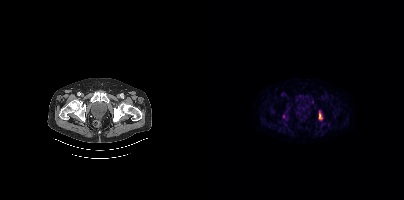
- Left: CT. Right: PSMA PET, same axial level, 18F-PSMA tracer
- slice 76 of 454
Findings: Coordinates are pixels of the whole 404×200 image, on the PET (right) panel. PSMA-avid tumor lesion bounding box (x0,y0,x1,y1): [319,111,322,119]. Small PSMA-avid focus (2 to 4 PET voxels across) near (center x, center y): (283, 116).